Two-panel axial: CT | PSMA PET, [18F]PSMA-1007 tracer. Acquired on Siemens Biograph mCT Flow 20. Slice 42 of 423. PET matrix 200×200, 4.1 mm in-plane voxel size.
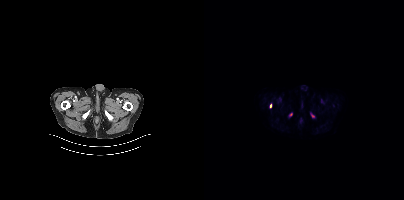
Coordinates are pixels of the whole 404×200 image, on the PET (right) panel. (showing 2 of 3 foci) PSMA-avid tumor lesion bounding box (x0,y0,x1,y1): [269,103,272,108]. Small PSMA-avid focus (2 to 4 PET voxels across) near (center x, center y): (312, 115).